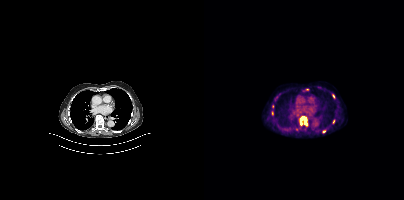
{"modality":"PSMA PET/CT","view":"axial","tracer":"18F-PSMA","image_size":[404,200],"boxes_on":"pet_panel","coord_format":"x0,y0,x1,y1","lesion_bboxes":[[299,116,307,126]],"small_foci_centers":[[333,96],[272,113],[324,131],[272,106],[333,121]]}